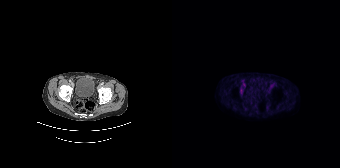
This slice has no annotated PSMA-avid lesion. Two-panel axial: CT | PSMA PET, 18F-PSMA tracer. Acquired on Siemens Biograph 64-4R TruePoint. PET matrix 168×168, 4.1 mm in-plane voxel size.